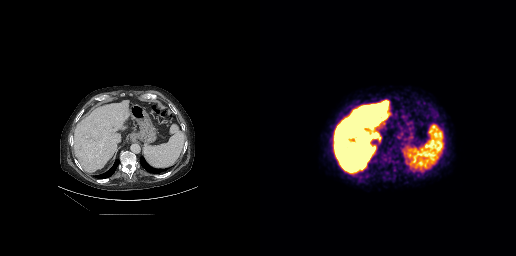
Coordinates are pixels of the whole 516×256 image, on the PET (right) panel. PSMA-avid tumor lesion bounding box (x1, y1, x2, y2): x1=381 y1=153 x2=394 y2=165. Small PSMA-avid focus (2 to 4 PET voxels across) near (center x, center y): (337, 120).